Two-panel axial: CT | PSMA PET, 18F tracer. Slice position z = -652 mm. PET matrix 200×200, 4.1 mm in-plane voxel size.
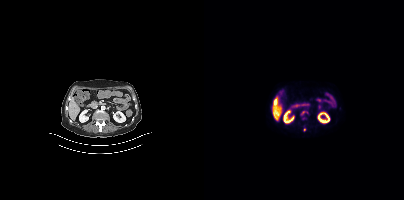
Coordinates are pixels of the whole 404×200 image, on the PET (right) panel. PSMA-avid tumor lesion bounding boxes:
| # | x0 | y0 | x1 | y1 |
|---|---|---|---|---|
| 1 | 274 | 100 | 276 | 104 |
Small PSMA-avid focus (2 to 4 PET voxels across) near (center x, center y): (304, 129).